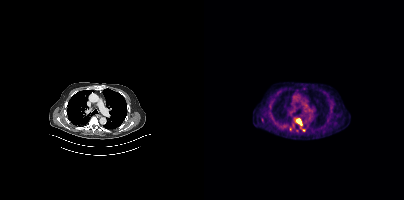
Left: CT. Right: PSMA PET, same axial level, [18F]PSMA-1007 tracer. Slice 277 of 377. Coordinates are pixels of the whole 404×200 image, on the PET (right) panel. (showing 1 of 2 foci) PSMA-avid tumor lesion bounding box (x1, y1, x2, y2): x1=296 y1=118 x2=302 y2=125.